modality: PSMA PET/CT | tracer: [68Ga]Ga-PSMA-11 | view: axial
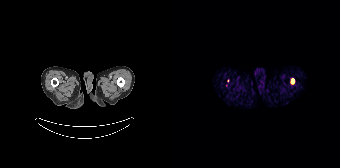
Coordinates are pixels of the whole 340×168 image, on the PET (right) panel. (showing 1 of 2 foci) Small PSMA-avid focus (2 to 4 PET voxels across) near (center x, center y): (292, 80).